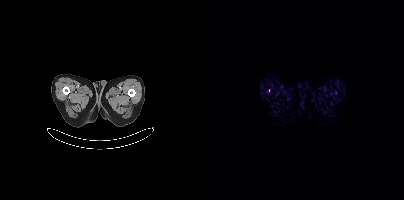
{"image_size":[404,200],"boxes_on":"pet_panel","coord_format":"x0,y0,x1,y1","partial":true,"lesion_bboxes":[],"modality":"PSMA PET/CT","view":"axial","tracer":"[18F]PSMA-1007"}